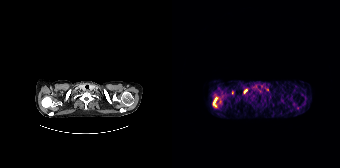
Technique: Paired axial CT (left) and PSMA PET (right), 68Ga-PSMA tracer. acquired on Siemens Biograph 64-4R TruePoint. PET matrix 168×168, 4.1 mm in-plane voxel size.
Findings: Coordinates are pixels of the whole 340×168 image, on the PET (right) panel. PSMA-avid tumor lesion bounding boxes (x1, y1, x2, y2): x1=213 y1=96 x2=218 y2=107 / x1=243 y1=89 x2=247 y2=93. Small PSMA-avid foci (2 to 4 PET voxels across) near (center x, center y): (232, 92) / (220, 101) / (267, 89).